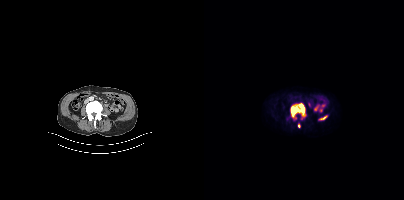
modality: PSMA PET/CT | tracer: 18F | view: axial
Coordinates are pixels of the whole 404×200 image, on the PET (right) panel. PSMA-avid tumor lesion bounding boxes (x0, y0)-(x1, y1): (290, 103)-(305, 118) | (319, 115)-(327, 119) | (297, 124)-(300, 128).